Paired axial CT (left) and PSMA PET (right), 18F-PSMA tracer. PET matrix 200×200, 4.1 mm in-plane voxel size.
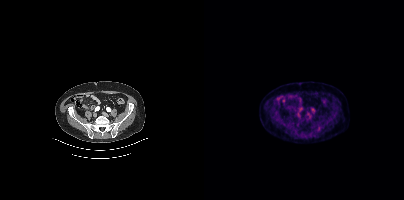
Only PSMA-avid lesion pieces thinner than 2 PET voxels on this slice (not listed).